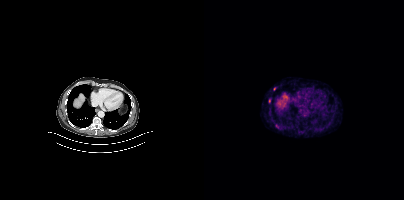
{"image_size":[404,200],"boxes_on":"pet_panel","coord_format":"x0,y0,x1,y1","lesion_bboxes":[],"small_foci_centers":[[269,100]],"modality":"PSMA PET/CT","view":"axial","tracer":"68Ga"}